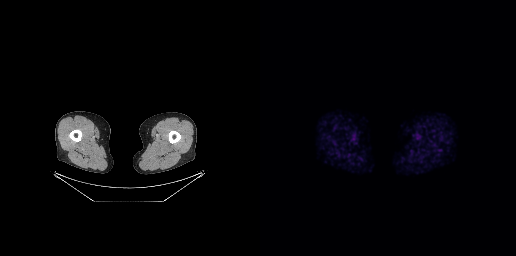
Negative for PSMA-avid disease on this slice.